modality: PSMA PET/CT | tracer: [68Ga]Ga-PSMA-11 | view: axial | PET matrix: 168×168
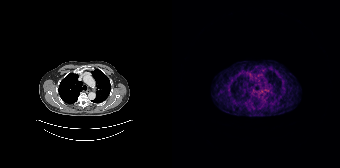
This slice has no annotated PSMA-avid lesion.